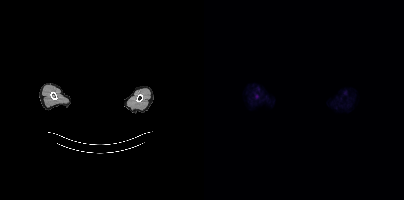
Technique: Two-panel axial: CT | PSMA PET, 18F tracer. acquired on Siemens Biograph mCT Flow 20. slice 370 of 413.
Note: Any black rectangle over the head is a privacy mask, not anatomy.
Findings: No tumor lesions annotated on this slice.